Technique: Left: CT. Right: PSMA PET, same axial level, 18F tracer. acquired on Siemens Biograph mCT Flow 20. slice 76 of 427. PET matrix 200×200, 4.1 mm in-plane voxel size.
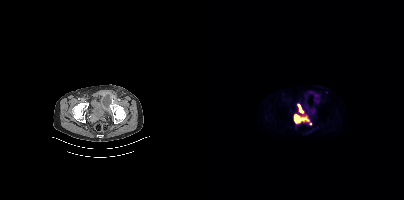
Findings: Coordinates are pixels of the whole 404×200 image, on the PET (right) panel. PSMA-avid tumor lesion bounding boxes (x0,y0,x1,y1): [294,114,308,123], [297,104,303,113]. Small PSMA-avid focus (2 to 4 PET voxels across) near (center x, center y): (310, 123).